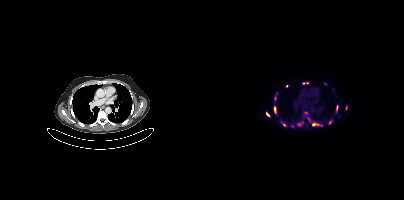
Coordinates are pixels of the whole 404×200 image, on the PET (right) panel. (showing 12 of 15 foci) PSMA-avid tumor lesion bounding boxes (x0, y0)-(x1, y1): (312, 123)-(322, 126) / (297, 121)-(303, 126) / (302, 82)-(308, 84) / (274, 107)-(276, 113) / (336, 105)-(338, 110) / (274, 96)-(276, 100) / (266, 112)-(269, 116) / (329, 120)-(331, 124). Small PSMA-avid foci (2 to 4 PET voxels across) near (center x, center y): (346, 107) / (285, 125) / (325, 83) / (286, 85).